Two-panel axial: CT | PSMA PET, 18F-PSMA tracer. Slice position z = -1052 mm.
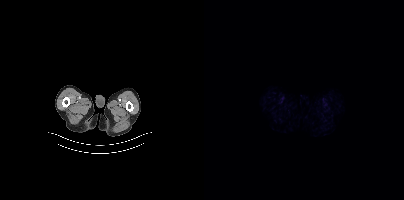
Negative for PSMA-avid disease on this slice.